Left: CT. Right: PSMA PET, same axial level, [18F]PSMA-1007 tracer. Slice 295 of 423.
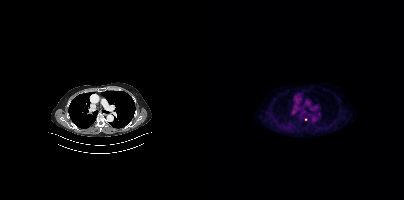
Coordinates are pixels of the whole 404×200 image, on the PET (right) panel. Small PSMA-avid focus (2 to 4 PET voxels across) near (center x, center y): (305, 119).